Technique: Paired axial CT (left) and PSMA PET (right), 18F-PSMA tracer. acquired on Siemens Biograph mCT Flow 20. PET matrix 200×200, 4.1 mm in-plane voxel size.
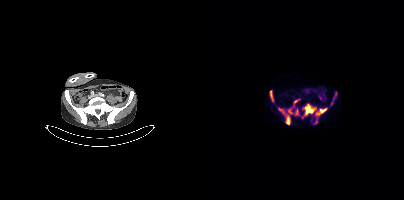
Findings: Coordinates are pixels of the whole 404×200 image, on the PET (right) panel. (showing 8 of 9 foci) PSMA-avid tumor lesion bounding boxes (x0, y0)-(x1, y1): (303, 104)-(316, 115) / (313, 108)-(327, 124) / (278, 107)-(292, 114) / (286, 115)-(290, 124) / (270, 90)-(274, 102) / (330, 92)-(337, 105) / (295, 109)-(298, 115) / (294, 99)-(299, 104).